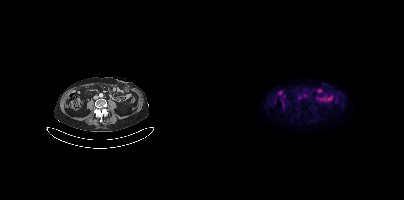
Negative for PSMA-avid disease on this slice.